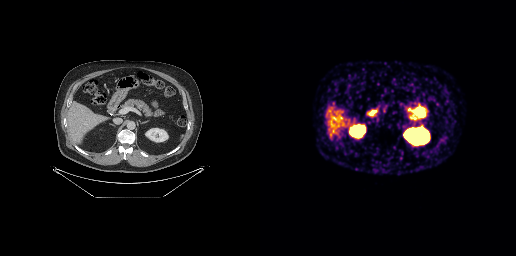
Coordinates are pixels of the whole 516×256 image, on the PET (right) panel. PSMA-avid tumor lesion bounding box (x0,y0,x1,y1): [367,111,373,116].